Technique: Paired axial CT (left) and PSMA PET (right), 18F-PSMA tracer. PET matrix 200×200, 4.1 mm in-plane voxel size.
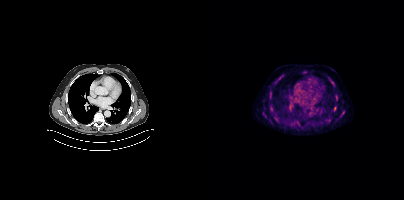
Findings: Coordinates are pixels of the whole 404×200 image, on the PET (right) panel. PSMA-avid tumor lesion bounding box (x0, y0)-(x1, y1): (330, 80)-(334, 84). Small PSMA-avid foci (2 to 4 PET voxels across) near (center x, center y): (336, 98) / (282, 75) / (335, 107) / (275, 117).